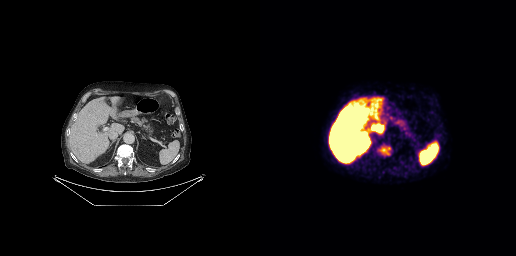
modality: PSMA PET/CT | tracer: 18F | view: axial
Coordinates are pixels of the whole 516×256 image, on the PET (right) panel. PSMA-avid tumor lesion bounding box (x0, y0)-(x1, y1): (378, 145)-(390, 156).